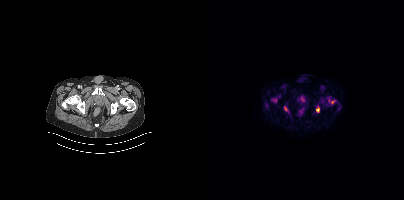
Findings: Coordinates are pixels of the whole 404×200 image, on the PET (right) panel. (showing 2 of 3 foci) Small PSMA-avid foci (2 to 4 PET voxels across) near (center x, center y): (317, 109); (332, 102).
Technique: Two-panel axial: CT | PSMA PET, 18F-PSMA tracer. slice 71 of 429. PET matrix 200×200, 4.1 mm in-plane voxel size.